modality: PSMA PET/CT | tracer: 68Ga | view: axial | PET matrix: 168×168
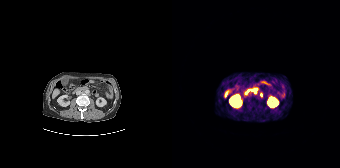
Coordinates are pixels of the whole 340×168 image, on the PET (right) panel. Small PSMA-avid foci (2 to 4 PET voxels across) near (center x, center y): (255, 92); (261, 94).